- Two-panel axial: CT | PSMA PET, 18F tracer
- acquired on Siemens Biograph mCT Flow 20
- slice 104 of 415
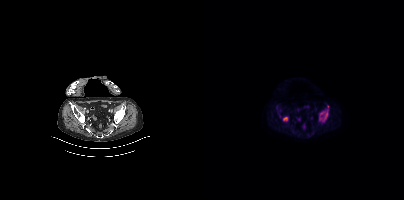
Findings: Coordinates are pixels of the whole 404×200 image, on the PET (right) panel. (showing 3 of 4 foci) PSMA-avid tumor lesion bounding boxes (x1, y1, x2, y2): x1=319 y1=109 x2=328 y2=121; x1=283 y1=116 x2=288 y2=121. Small PSMA-avid focus (2 to 4 PET voxels across) near (center x, center y): (327, 106).